Technique: Two-panel axial: CT | PSMA PET, [18F]PSMA-1007 tracer. slice 125 of 401.
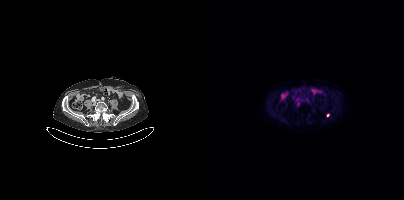
Findings: Only PSMA-avid lesion pieces thinner than 2 PET voxels on this slice (not listed).